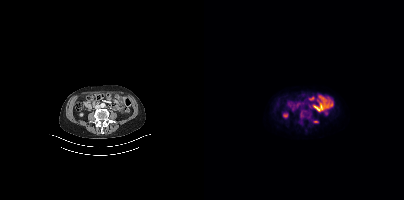
{"image_size":[404,200],"boxes_on":"pet_panel","coord_format":"x0,y0,x1,y1","lesion_bboxes":[[314,121,318,122]],"modality":"PSMA PET/CT","view":"axial","tracer":"[18F]PSMA-1007"}